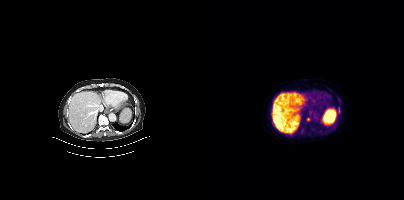
Findings: Coordinates are pixels of the whole 404×200 image, on the PET (right) panel. PSMA-avid tumor lesion bounding box (x0,y0,x1,y1): [338,109,340,113]. Small PSMA-avid foci (2 to 4 PET voxels across) near (center x, center y): (302, 131); (308, 119); (281, 91).
- Left: CT. Right: PSMA PET, same axial level, [18F]PSMA-1007 tracer
- PET matrix 200×200, 4.1 mm in-plane voxel size